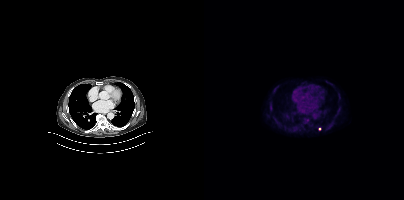
Technique: Two-panel axial: CT | PSMA PET, 18F tracer.
Findings: Coordinates are pixels of the whole 404×200 image, on the PET (right) panel. (showing 1 of 2 foci) Small PSMA-avid focus (2 to 4 PET voxels across) near (center x, center y): (307, 119).